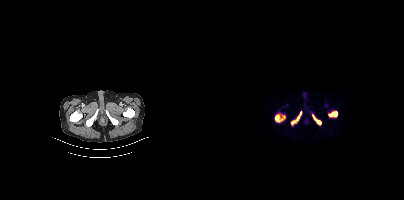
Technique: Two-panel axial: CT | PSMA PET, 18F-PSMA tracer. slice 20 of 367. PET matrix 200×200, 4.1 mm in-plane voxel size.
Findings: Coordinates are pixels of the whole 404×200 image, on the PET (right) panel. PSMA-avid tumor lesion bounding boxes (x1, y1, x2, y2): x1=291 y1=111 x2=301 y2=125 | x1=275 y1=114 x2=285 y2=121 | x1=328 y1=111 x2=337 y2=117 | x1=312 y1=114 x2=321 y2=124.